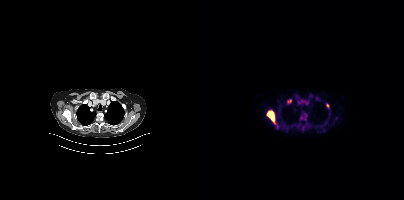
- Two-panel axial: CT | PSMA PET, [18F]PSMA-1007 tracer
- acquired on Siemens Biograph mCT Flow 20
Findings: Coordinates are pixels of the whole 404×200 image, on the PET (right) panel. PSMA-avid tumor lesion bounding boxes (x0, y0)-(x1, y1): (267, 111)-(278, 128); (301, 114)-(306, 119); (287, 99)-(291, 103). Small PSMA-avid focus (2 to 4 PET voxels across) near (center x, center y): (327, 105).